- Left: CT. Right: PSMA PET, same axial level, [18F]PSMA-1007 tracer
- acquired on Siemens Biograph mCT Flow 20
- slice position z = -800 mm
- a rectangle over the head was blacked out to remove identifiable facial features
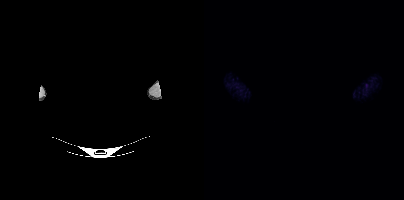
Findings: No tumor lesions annotated on this slice.